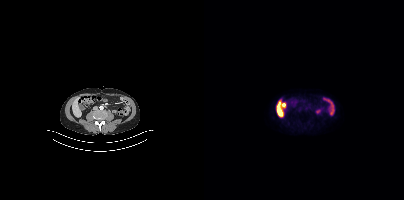
- Two-panel axial: CT | PSMA PET, 18F-PSMA tracer
Findings: No tumor lesions annotated on this slice.